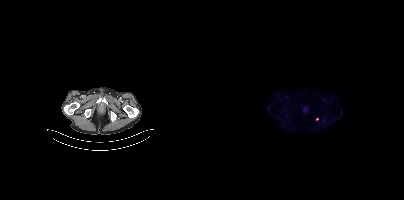
Two-panel axial: CT | PSMA PET, [18F]PSMA-1007 tracer. Coordinates are pixels of the whole 404×200 image, on the PET (right) panel. Small PSMA-avid focus (2 to 4 PET voxels across) near (center x, center y): (317, 119).